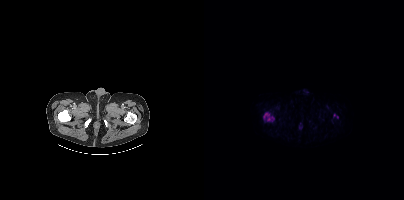
Coordinates are pixels of the whole 404×200 image, on the PET (right) panel. PSMA-avid tumor lesion bounding box (x1, y1, x2, y2): x1=263 y1=114 x2=272 y2=120. Small PSMA-avid foci (2 to 4 PET voxels across) near (center x, center y): (334, 115) / (337, 116).